Left: CT. Right: PSMA PET, same axial level, 18F tracer. PET matrix 256×256, 2.7 mm in-plane voxel size.
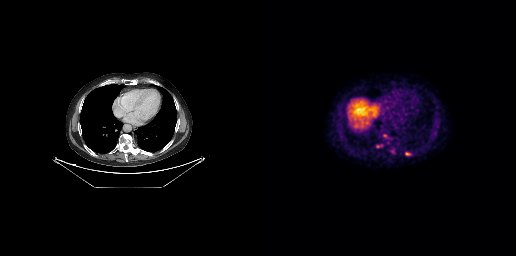
Coordinates are pixels of the whole 516×256 image, on the PET (right) panel. PSMA-avid tumor lesion bounding boxes:
| # | x0 | y0 | x1 | y1 |
|---|---|---|---|---|
| 1 | 382 | 134 | 389 | 139 |
| 2 | 376 | 144 | 382 | 148 |
| 3 | 406 | 153 | 410 | 155 |